Left: CT. Right: PSMA PET, same axial level, 18F-PSMA tracer. Slice 144 of 263. PET matrix 256×256, 2.7 mm in-plane voxel size.
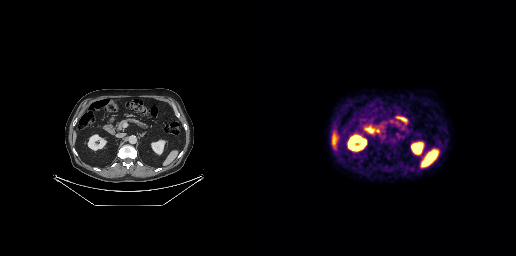
Negative for PSMA-avid disease on this slice.